Technique: Two-panel axial: CT | PSMA PET, 68Ga-PSMA tracer. PET matrix 256×256, 2.7 mm in-plane voxel size.
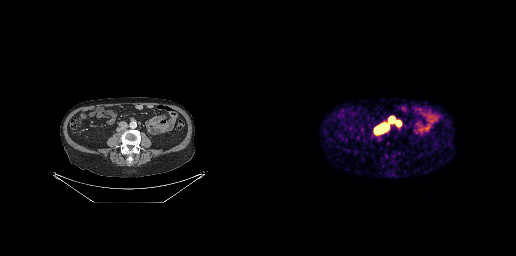
Findings: Coordinates are pixels of the whole 516×256 image, on the PET (right) panel. PSMA-avid tumor lesion bounding boxes (x0,y0,x1,y1): [375,123,388,132] [389,118,393,122]. Small PSMA-avid focus (2 to 4 PET voxels across) near (center x, center y): (398, 122).